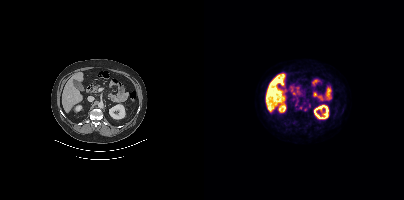
Coordinates are pixels of the whole 404×200 image, on the PET (right) panel. PSMA-avid tumor lesion bounding box (x0, y0)-(x1, y1): (295, 101)-(298, 106). Small PSMA-avid foci (2 to 4 PET voxels across) near (center x, center y): (305, 109) | (309, 105).
modality: PSMA PET/CT | tracer: 18F | view: axial